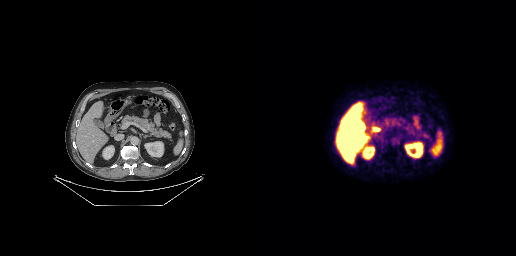
{"modality":"PSMA PET/CT","view":"axial","tracer":"18F","image_size":[516,256],"boxes_on":"pet_panel","coord_format":"x0,y0,x1,y1","partial":true,"lesion_bboxes":[]}